Technique: Two-panel axial: CT | PSMA PET, [68Ga]Ga-PSMA-11 tracer. slice position z = -730 mm.
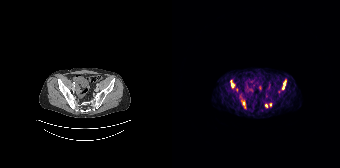
Findings: Coordinates are pixels of the whole 340×168 image, on the PET (right) panel. (showing 5 of 7 foci) PSMA-avid tumor lesion bounding boxes (x1, y1, x2, y2): x1=231 y1=80 x2=235 y2=88; x1=282 y1=80 x2=286 y2=89; x1=242 y1=101 x2=245 y2=108. Small PSMA-avid foci (2 to 4 PET voxels across) near (center x, center y): (270, 104); (266, 105).